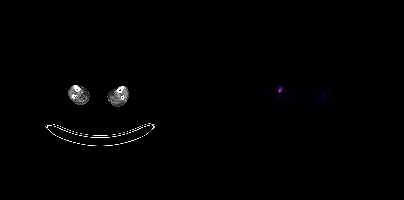
{"modality":"PSMA PET/CT","view":"axial","tracer":"[18F]PSMA-1007","image_size":[404,200],"boxes_on":"pet_panel","coord_format":"x0,y0,x1,y1","lesion_bboxes":[],"small_foci_centers":[[279,89]]}